modality: PSMA PET/CT | tracer: 18F-PSMA | view: axial
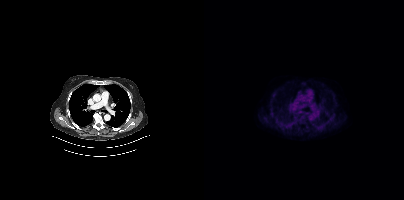
No PSMA-avid tumor lesions on this slice.